Paired axial CT (left) and PSMA PET (right), 68Ga-PSMA tracer. Slice 114 of 195. PET matrix 168×168, 4.1 mm in-plane voxel size.
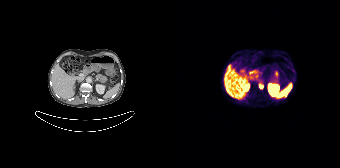
Coordinates are pixels of the whole 340×168 image, on the PET (right) panel. Small PSMA-avid focus (2 to 4 PET voxels across) near (center x, center y): (261, 86).